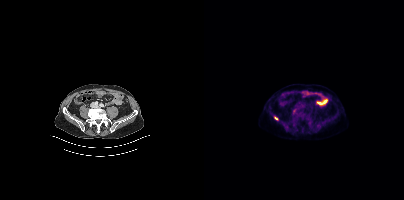
Coordinates are pixels of the whole 404×200 image, on the PET (right) panel. PSMA-avid tumor lesion bounding box (x0, y0)-(x1, y1): (274, 116)-(278, 120). Small PSMA-avid focus (2 to 4 PET voxels across) near (center x, center y): (294, 112).